modality: PSMA PET/CT | tracer: 68Ga-PSMA | view: axial | PET matrix: 200×200
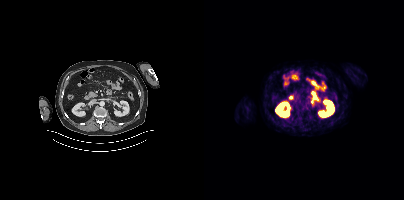
Negative for PSMA-avid disease on this slice.